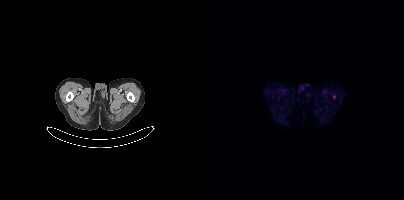
This slice has no annotated PSMA-avid lesion. Left: CT. Right: PSMA PET, same axial level, 18F-PSMA tracer.